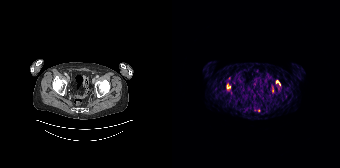
Left: CT. Right: PSMA PET, same axial level, [68Ga]Ga-PSMA-11 tracer. Acquired on Siemens Biograph 64-4R TruePoint. PET matrix 168×168, 4.1 mm in-plane voxel size. Coordinates are pixels of the whole 340×168 image, on the PET (right) panel. PSMA-avid tumor lesion bounding boxes (x0, y0)-(x1, y1): (227, 84)-(230, 88) | (276, 80)-(280, 85) | (272, 88)-(273, 92).